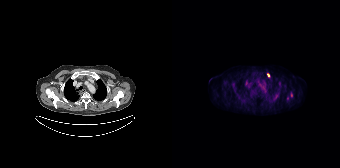
Paired axial CT (left) and PSMA PET (right), 18F-PSMA tracer. Slice 131 of 165. PET matrix 168×168, 4.1 mm in-plane voxel size.
Coordinates are pixels of the whole 340×168 image, on the PET (right) panel. PSMA-avid tumor lesion bounding boxes:
| # | x0 | y0 | x1 | y1 |
|---|---|---|---|---|
| 1 | 267 | 73 | 270 | 77 |
| 2 | 291 | 92 | 292 | 97 |
Small PSMA-avid focus (2 to 4 PET voxels across) near (center x, center y): (287, 98).